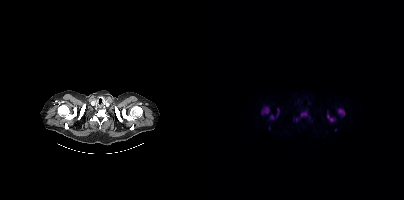
Coordinates are pixels of the whole 404×200 image, on the PET (right) panel. (showing 8 of 9 foci) PSMA-avid tumor lesion bounding boxes (x0,y0,x1,y1): [261,106,269,114] [270,108,279,119] [338,108,344,115] [327,114,335,121] [300,111,307,116]. Small PSMA-avid foci (2 to 4 PET voxels across) near (center x, center y): (296, 119) (269, 128) (335, 129).